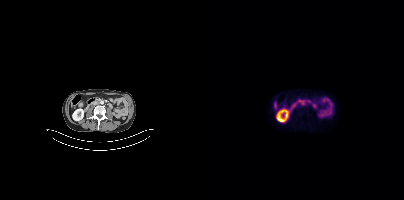
Coordinates are pixels of the whole 404×200 image, on the PET (right) panel. PSMA-avid tumor lesion bounding box (x0,y0,x1,y1): [300,100,305,105].